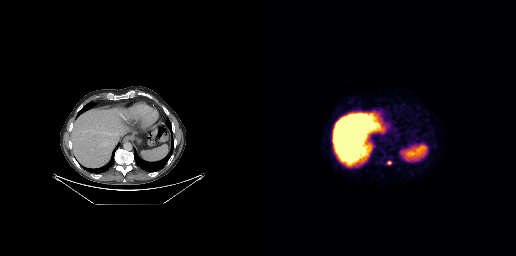
Coordinates are pixels of the whole 516×256 image, on the PET (right) panel. PSMA-avid tumor lesion bounding box (x0,y0,x1,y1): [387,161,391,164].